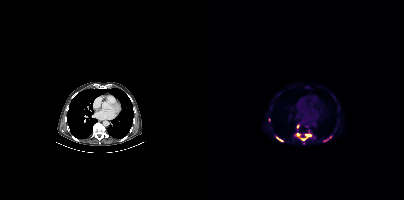
modality: PSMA PET/CT | tracer: 18F-PSMA | view: axial
Coordinates are pixels of the whole 404×200 image, on the PET (right) panel. PSMA-avid tumor lesion bounding boxes (x0, y0)-(x1, y1): (297, 133)-(304, 140) | (305, 133)-(310, 137) | (276, 137)-(283, 141) | (324, 139)-(328, 141). Small PSMA-avid foci (2 to 4 PET voxels across) near (center x, center y): (330, 137) | (269, 119) | (297, 126) | (303, 143).